Left: CT. Right: PSMA PET, same axial level, 18F tracer. Slice position z = 1367 mm.
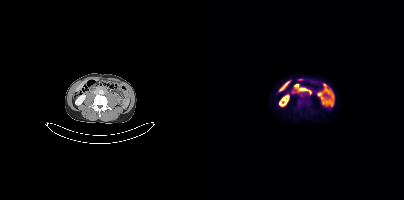
Coordinates are pixels of the whole 404×200 image, on the PET (right) panel. PSMA-avid tumor lesion bounding boxes:
| # | x0 | y0 | x1 | y1 |
|---|---|---|---|---|
| 1 | 298 | 100 | 302 | 104 |